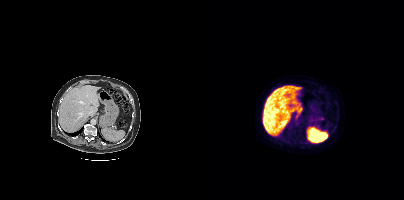
Findings: Negative for PSMA-avid disease on this slice.
- Two-panel axial: CT | PSMA PET, [18F]PSMA-1007 tracer